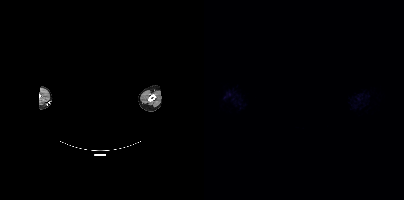
Findings: This slice has no annotated PSMA-avid lesion.
- privacy masking over the head, with the pixels inside a rectangle set to black
- Left: CT. Right: PSMA PET, same axial level, [18F]PSMA-1007 tracer
- slice 448 of 450